Paired axial CT (left) and PSMA PET (right), [18F]PSMA-1007 tracer. Slice position z = -1961 mm.
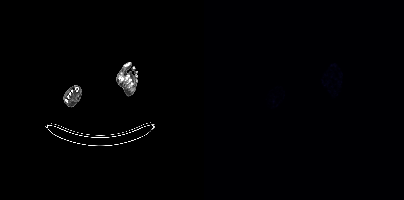
Negative for PSMA-avid disease on this slice.